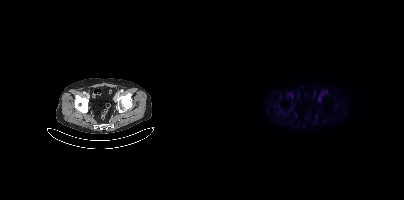
Two-panel axial: CT | PSMA PET, 18F tracer. Slice 82 of 429. PET matrix 200×200, 4.1 mm in-plane voxel size. No tumor lesions annotated on this slice.